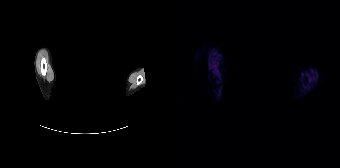
modality: PSMA PET/CT | tracer: [68Ga]Ga-PSMA-11 | view: axial | PET matrix: 168×168 | de-identification: privacy mask over head
This slice has no annotated PSMA-avid lesion.